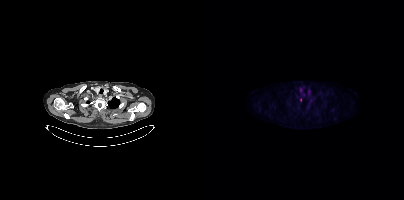
Technique: Two-panel axial: CT | PSMA PET, 18F-PSMA tracer. PET matrix 200×200, 4.1 mm in-plane voxel size.
Findings: Coordinates are pixels of the whole 404×200 image, on the PET (right) panel. Small PSMA-avid focus (2 to 4 PET voxels across) near (center x, center y): (300, 99).